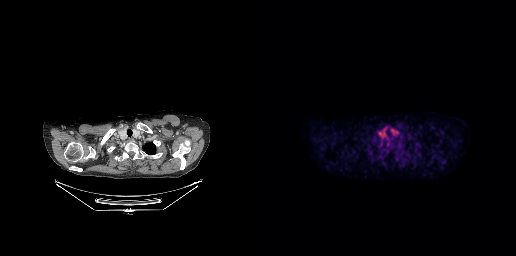
modality: PSMA PET/CT | tracer: [18F]PSMA-1007 | view: axial
No PSMA-avid tumor lesions on this slice.